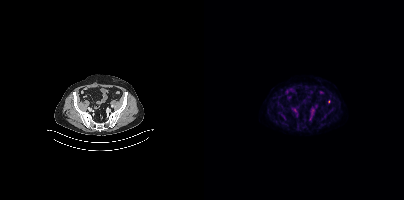
{"modality":"PSMA PET/CT","view":"axial","tracer":"18F-PSMA","image_size":[404,200],"boxes_on":"pet_panel","coord_format":"x0,y0,x1,y1","partial":true,"lesion_bboxes":[[321,115,325,119]],"small_foci_centers":[[328,101]]}